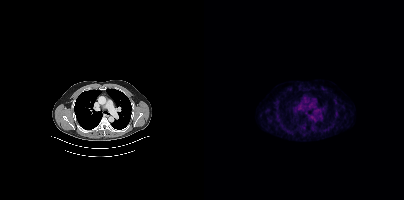
Findings: No PSMA-avid tumor lesions on this slice.
- Two-panel axial: CT | PSMA PET, [18F]PSMA-1007 tracer